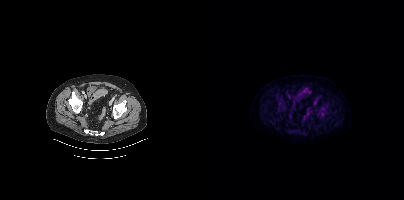
- Two-panel axial: CT | PSMA PET, 18F-PSMA tracer
- acquired on Siemens Biograph mCT Flow 20
Findings: This slice has no annotated PSMA-avid lesion.